- Left: CT. Right: PSMA PET, same axial level, 18F-PSMA tracer
- slice 88 of 442
- PET matrix 200×200, 4.1 mm in-plane voxel size
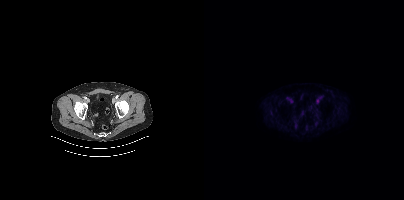
Findings: No tumor lesions annotated on this slice.